Left: CT. Right: PSMA PET, same axial level, 18F-PSMA tracer. Slice position z = -628 mm.
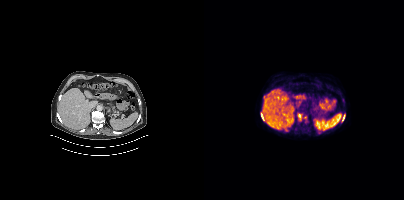
Only PSMA-avid lesion pieces thinner than 2 PET voxels on this slice (not listed).